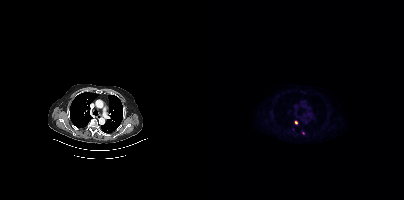
Coordinates are pixels of the whole 404×200 image, on the PET (right) panel. (showing 1 of 2 foci) Small PSMA-avid focus (2 to 4 PET voxels across) near (center x, center y): (296, 122).